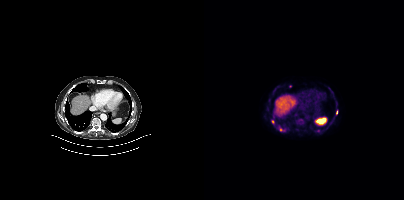
Coordinates are pixels of the whole 404×200 image, on the PET (right) panel. PSMA-avid tumor lesion bounding box (x0,y0,x1,y1): [279,127,285,131]. Small PSMA-avid foci (2 to 4 PET voxels across) near (center x, center y): (273, 121); (336, 112); (290, 86).